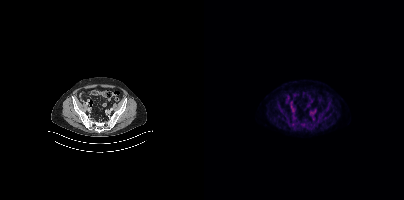
{"image_size":[404,200],"boxes_on":"pet_panel","coord_format":"x0,y0,x1,y1","lesion_bboxes":[[290,104,295,113]],"modality":"PSMA PET/CT","view":"axial","tracer":"18F"}